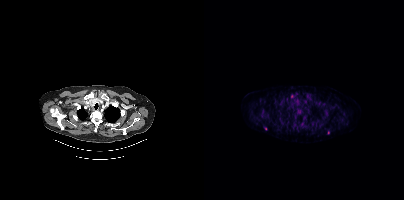
Coordinates are pixels of the whole 404×200 image, on the PET (right) panel. PSMA-avid tumor lesion bounding box (x0,y0,x1,y1): [327,130,329,134]. Small PSMA-avid focus (2 to 4 PET voxels across) near (center x, center y): (265, 128).